Paired axial CT (left) and PSMA PET (right), 68Ga tracer. Acquired on Siemens Biograph 64-4R TruePoint.
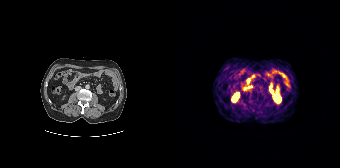
This slice has no annotated PSMA-avid lesion.